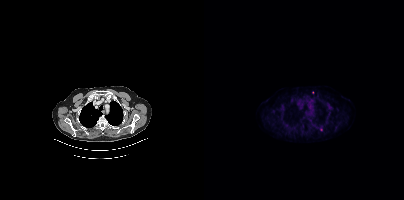
- Left: CT. Right: PSMA PET, same axial level, 18F tracer
Findings: Only PSMA-avid lesion pieces thinner than 2 PET voxels on this slice (not listed).